modality: PSMA PET/CT | tracer: 18F-PSMA | view: axial | PET matrix: 200×200
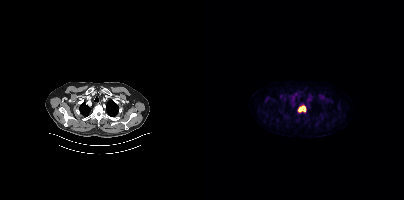
Coordinates are pixels of the whole 404×200 image, on the PET (right) panel. PSMA-avid tumor lesion bounding box (x1, y1, x2, y2): x1=298 y1=105 x2=306 y2=112.